Paired axial CT (left) and PSMA PET (right), [18F]PSMA-1007 tracer. PET matrix 200×200, 4.1 mm in-plane voxel size.
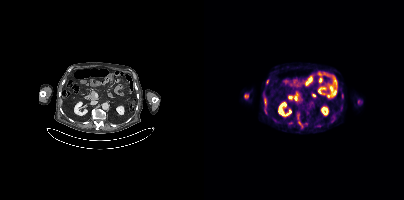
Coordinates are pixels of the whole 404×200 image, on the PET (right) panel. (showing 1 of 2 foci) Small PSMA-avid focus (2 to 4 PET voxels across) near (center x, center y): (267, 81).